- Two-panel axial: CT | PSMA PET, [68Ga]Ga-PSMA-11 tracer
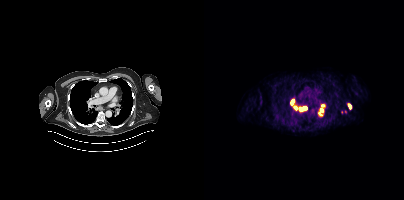
Findings: Coordinates are pixels of the whole 404×200 image, on the PET (right) panel. (showing 7 of 8 foci) PSMA-avid tumor lesion bounding boxes (x0,y0,x1,y1): [299,107,306,110]; [291,100,293,105]; [348,104,350,108]. Small PSMA-avid foci (2 to 4 PET voxels across) near (center x, center y): (295, 107); (321, 110); (320, 114); (323, 105).